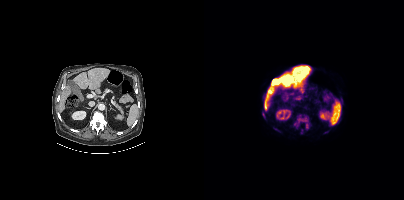
Coordinates are pixels of the whole 404×200 image, on the PET (right) panel. PSMA-avid tumor lesion bounding boxes (x0, y0)-(x1, y1): (294, 114)-(310, 129) | (296, 98)-(300, 99) | (301, 129)-(302, 133). Small PSMA-avid focus (2 to 4 PET voxels across) near (center x, center y): (264, 116).